modality: PSMA PET/CT | tracer: 18F-PSMA | view: axial | PET matrix: 256×256
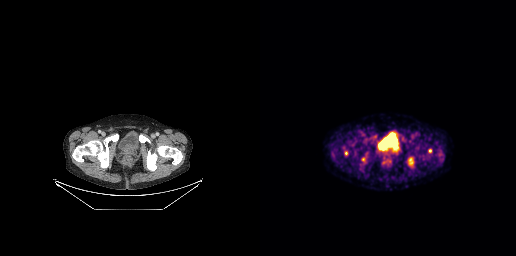
Coordinates are pixels of the whole 516×256 image, on the PET (right) panel. PSMA-avid tumor lesion bounding boxes (x1, y1, x2, y2): x1=408 y1=157 x2=414 y2=166 | x1=344 y1=151 x2=348 y2=155. Small PSMA-avid foci (2 to 4 PET voxels across) near (center x, center y): (362, 158) | (430, 150).